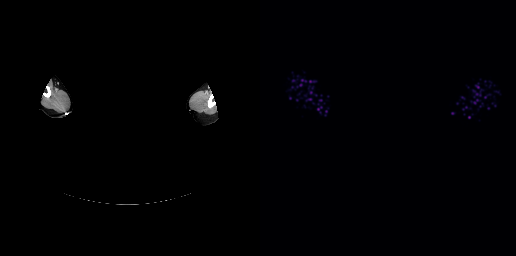
Negative for PSMA-avid disease on this slice. Left: CT. Right: PSMA PET, same axial level, 18F-PSMA tracer. PET matrix 256×256, 2.7 mm in-plane voxel size. Privacy masking over the head, with the pixels inside a rectangle set to black.